- Paired axial CT (left) and PSMA PET (right), 68Ga-PSMA tracer
- acquired on Siemens Biograph mCT Flow 20
- slice 17 of 373
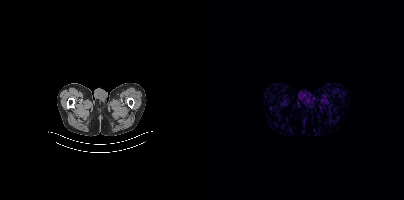
Findings: No tumor lesions annotated on this slice.